Paired axial CT (left) and PSMA PET (right), 68Ga tracer. Acquired on Siemens Biograph 64-4R TruePoint. Slice 101 of 165.
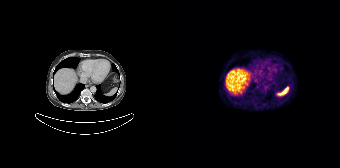
This slice has no annotated PSMA-avid lesion.